Paired axial CT (left) and PSMA PET (right), 18F tracer. Acquired on Siemens Biograph mCT Flow 20. Slice position z = -1214 mm. PET matrix 200×200, 4.1 mm in-plane voxel size.
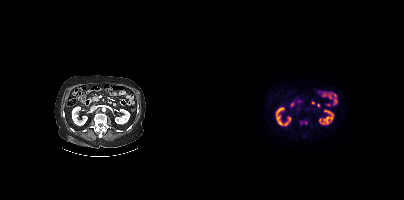
Coordinates are pixels of the whole 404×200 image, on the PET (right) panel. Small PSMA-avid focus (2 to 4 PET voxels across) near (center x, center y): (305, 122).